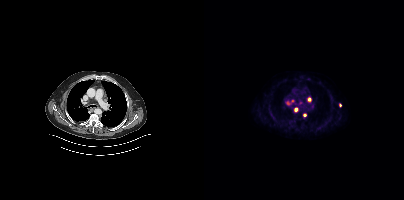
Coordinates are pixels of the whole 404×200 image, on the PET (right) panel. PSMA-avid tumor lesion bounding boxes (x0,y0,x1,y1): [294,107,298,111], [308,97,311,101]. Small PSMA-avid foci (2 to 4 PET voxels across) near (center x, center y): (304, 115), (292, 100), (287, 103), (340, 105). Left: CT. Right: PSMA PET, same axial level, [18F]PSMA-1007 tracer. PET matrix 200×200, 4.1 mm in-plane voxel size.